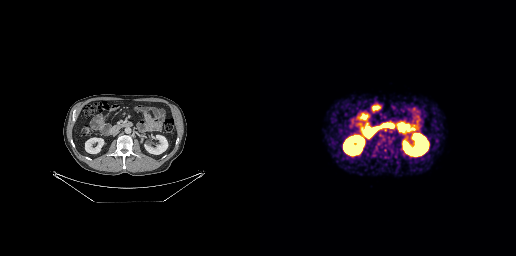
Coordinates are pixels of the whole 516×256 image, on the PET (right) panel. PSMA-avid tumor lesion bounding box (x1, y1, x2, y2): x1=380 y1=141 x2=390 y2=151.